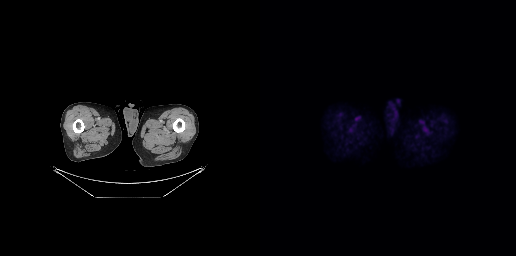
{"modality":"PSMA PET/CT","view":"axial","tracer":"18F-PSMA","image_size":[516,256],"boxes_on":"pet_panel","coord_format":"x0,y0,x1,y1","psma_avid_lesions":false}